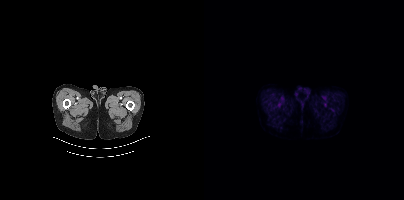
{"modality":"PSMA PET/CT","view":"axial","tracer":"18F-PSMA","image_size":[404,200],"boxes_on":"pet_panel","coord_format":"x0,y0,x1,y1","psma_avid_lesions":false}